modality: PSMA PET/CT | tracer: 18F | view: axial | PET matrix: 256×256
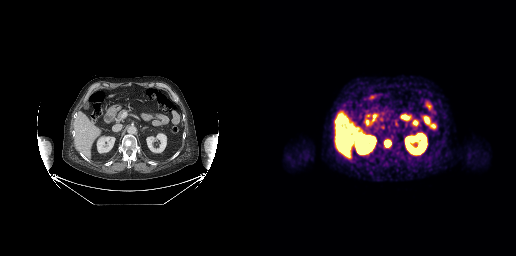
Coordinates are pixels of the whole 516×256 image, on the PET (right) panel. PSMA-avid tumor lesion bounding box (x1, y1, x2, y2): x1=384 y1=139 x2=391 y2=147.